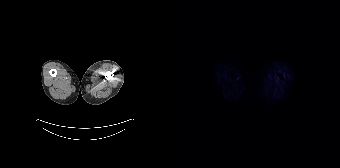
{"modality":"PSMA PET/CT","view":"axial","tracer":"[18F]PSMA-1007","image_size":[340,168],"boxes_on":"pet_panel","coord_format":"x0,y0,x1,y1","psma_avid_lesions":false}